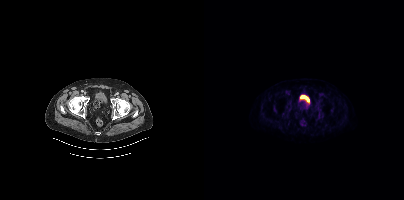
Left: CT. Right: PSMA PET, same axial level, [18F]PSMA-1007 tracer. Slice position z = -1373 mm. Coordinates are pixels of the whole 404×200 image, on the PET (right) panel. PSMA-avid tumor lesion bounding boxes (x0, y0)-(x1, y1): (285, 104)-(290, 110); (318, 113)-(323, 118); (316, 100)-(320, 104).